de-identification: head region blanked (face removed) | modality: PSMA PET/CT | tracer: [18F]PSMA-1007 | view: axial
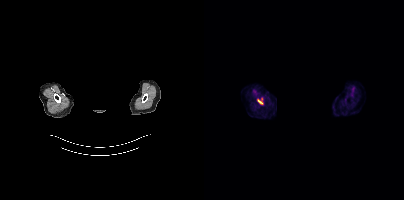
Coordinates are pixels of the whole 404×200 image, on the PET (right) panel. PSMA-avid tumor lesion bounding box (x1, y1, x2, y2): x1=258 y1=99 x2=262 y2=103.